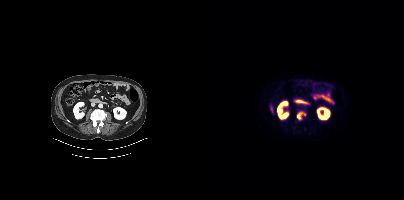
Coordinates are pixels of the whole 404×200 image, on the PET (right) panel. PSMA-avid tumor lesion bounding box (x0, y0)-(x1, y1): (297, 112)-(305, 119).